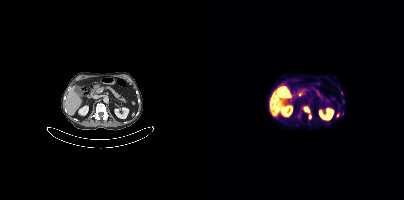
Technique: Paired axial CT (left) and PSMA PET (right), 18F tracer. acquired on Siemens Biograph mCT Flow 20. PET matrix 200×200, 4.1 mm in-plane voxel size.
Findings: Coordinates are pixels of the whole 404×200 image, on the PET (right) panel. PSMA-avid tumor lesion bounding boxes (x0, y0)-(x1, y1): (304, 106)-(309, 112) / (309, 114)-(311, 118). Small PSMA-avid foci (2 to 4 PET voxels across) near (center x, center y): (341, 93) / (343, 101).